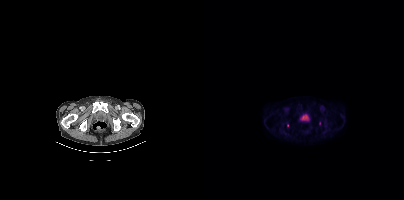
{"image_size":[404,200],"boxes_on":"pet_panel","coord_format":"x0,y0,x1,y1","lesion_bboxes":[],"small_foci_centers":[[319,123]],"modality":"PSMA PET/CT","view":"axial","tracer":"18F-PSMA"}